Paired axial CT (left) and PSMA PET (right), 18F-PSMA tracer. PET matrix 200×200, 4.1 mm in-plane voxel size.
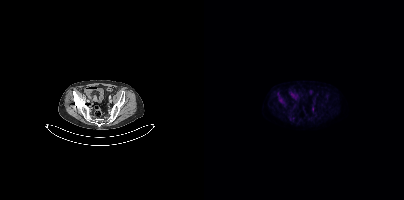
Negative for PSMA-avid disease on this slice.